Paired axial CT (left) and PSMA PET (right), 18F-PSMA tracer.
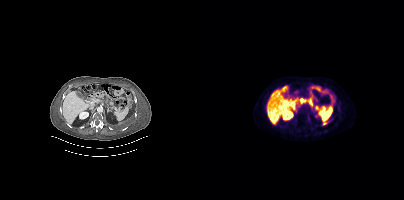
Coordinates are pixels of the whole 404×200 image, on the PET (right) panel. PSMA-avid tumor lesion bounding box (x1, y1, x2, y2): x1=305 y1=99 x2=311 y2=104.